modality: PSMA PET/CT | tracer: 18F-PSMA | view: axial | redaction: facial region redacted
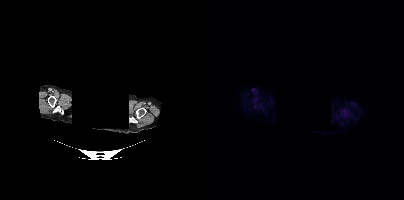
No tumor lesions annotated on this slice.